modality: PSMA PET/CT | tracer: 18F-PSMA | view: axial
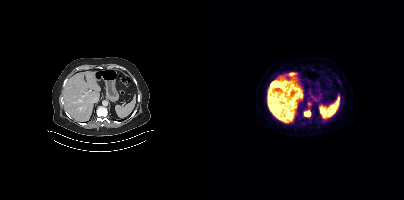
Coordinates are pixels of the whole 404×200 image, on the PET (right) panel. PSMA-avid tumor lesion bounding box (x0,y0,x1,y1): [304,110,310,116].